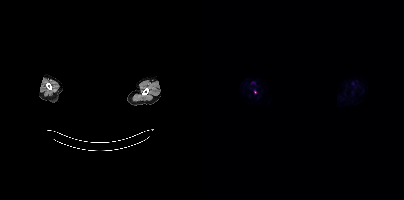
Coordinates are pixels of the whole 404×200 image, on the PET (right) panel. Small PSMA-avid focus (2 to 4 PET voxels across) near (center x, center y): (255, 92).
The head region is masked for de-identification.